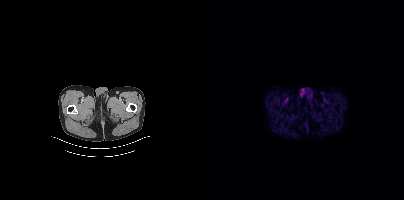
Technique: Two-panel axial: CT | PSMA PET, 18F tracer. PET matrix 200×200, 4.1 mm in-plane voxel size.
Findings: No PSMA-avid tumor lesions on this slice.